- Left: CT. Right: PSMA PET, same axial level, [18F]PSMA-1007 tracer
- PET matrix 200×200, 4.1 mm in-plane voxel size
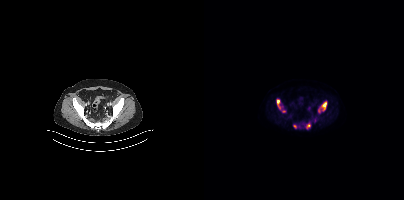
Findings: Coordinates are pixels of the whole 404×200 image, on the PET (right) panel. (showing 4 of 5 foci) PSMA-avid tumor lesion bounding boxes (x0,y0,x1,y1): [318,101,327,112]; [277,99,280,108]; [307,124,310,128]. Small PSMA-avid focus (2 to 4 PET voxels across) near (center x, center y): (295, 126).